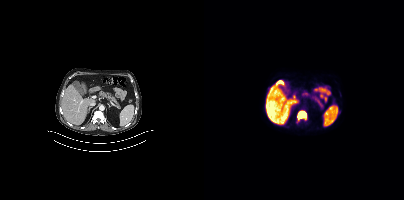
{"modality":"PSMA PET/CT","view":"axial","tracer":"18F-PSMA","image_size":[404,200],"boxes_on":"pet_panel","coord_format":"x0,y0,x1,y1","lesion_bboxes":[[297,110,306,121]]}